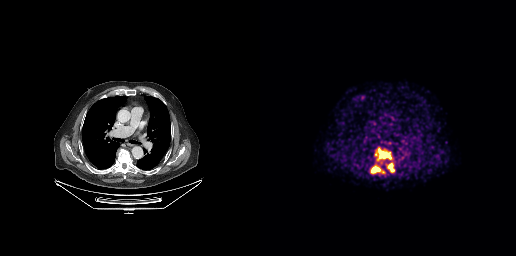
{"modality":"PSMA PET/CT","view":"axial","tracer":"[68Ga]Ga-PSMA-11","image_size":[516,256],"boxes_on":"pet_panel","coord_format":"x0,y0,x1,y1","lesion_bboxes":[[375,147,392,161],[370,165,384,173],[386,162,394,172]]}